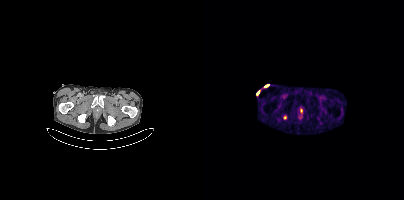
- Two-panel axial: CT | PSMA PET, 68Ga tracer
- PET matrix 200×200, 4.1 mm in-plane voxel size
Findings: Coordinates are pixels of the whole 404×200 image, on the PET (right) panel. Small PSMA-avid focus (2 to 4 PET voxels across) near (center x, center y): (285, 117).